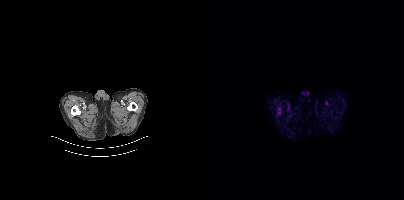
Coordinates are pixels of the whole 404×200 image, on the PET (right) panel. PSMA-avid tumor lesion bounding box (x1, y1, x2, y2): x1=278 y1=108 x2=280 y2=114.